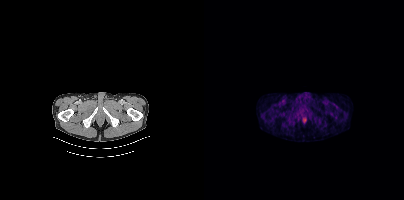
- Left: CT. Right: PSMA PET, same axial level, 18F-PSMA tracer
- acquired on Siemens Biograph mCT Flow 20
- PET matrix 200×200, 4.1 mm in-plane voxel size
Findings: No PSMA-avid tumor lesions on this slice.